Paired axial CT (left) and PSMA PET (right), 18F-PSMA tracer. PET matrix 200×200, 4.1 mm in-plane voxel size.
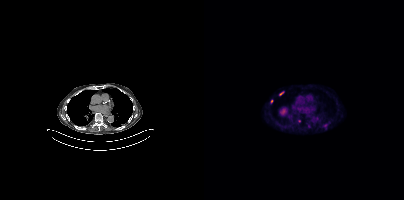
Coordinates are pixels of the whole 404×200 image, on the PET (right) panel. PSMA-avid tumor lesion bounding boxes:
| # | x0 | y0 | x1 | y1 |
|---|---|---|---|---|
| 1 | 279 | 91 | 283 | 95 |
Small PSMA-avid foci (2 to 4 PET voxels across) near (center x, center y): (309, 125); (271, 101); (299, 121).